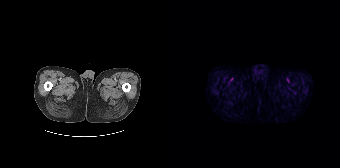
Findings: No PSMA-avid tumor lesions on this slice.
Technique: Two-panel axial: CT | PSMA PET, 18F-PSMA tracer. PET matrix 168×168, 4.1 mm in-plane voxel size.